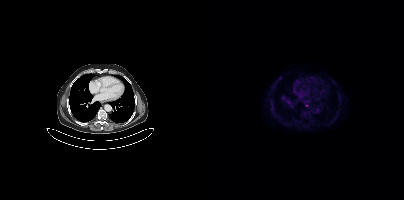
{"image_size":[404,200],"boxes_on":"pet_panel","coord_format":"x0,y0,x1,y1","lesion_bboxes":[],"small_foci_centers":[[306,105]],"modality":"PSMA PET/CT","view":"axial","tracer":"18F"}